An anonymization step blacked out a rectangle over the head in this scan. Two-panel axial: CT | PSMA PET, [18F]PSMA-1007 tracer. Acquired on Siemens Biograph mCT Flow 20. Slice 395 of 444.
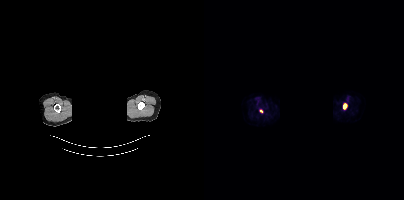
Coordinates are pixels of the whole 404×200 image, on the PET (right) panel. PSMA-avid tumor lesion bounding box (x1, y1, x2, y2): x1=343 y1=103 x2=347 y2=109. Small PSMA-avid focus (2 to 4 PET voxels across) near (center x, center y): (261, 111).